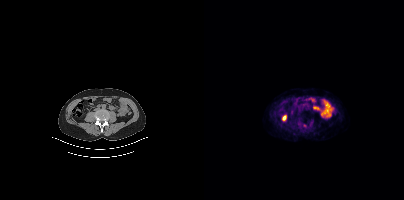
Technique: Left: CT. Right: PSMA PET, same axial level, 68Ga-PSMA tracer.
Findings: Negative for PSMA-avid disease on this slice.